Technique: Left: CT. Right: PSMA PET, same axial level, 68Ga tracer. PET matrix 168×168, 4.1 mm in-plane voxel size.
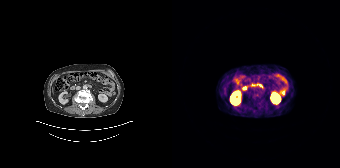
Findings: No tumor lesions annotated on this slice.